Paired axial CT (left) and PSMA PET (right), 68Ga tracer. PET matrix 168×168, 4.1 mm in-plane voxel size.
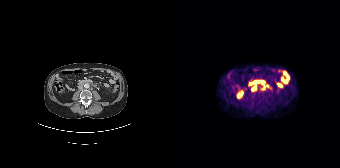
Coordinates are pixels of the whole 340×168 image, on the PET (right) panel. PSMA-avid tumor lesion bounding box (x1, y1, x2, y2): x1=252 y1=82 x2=256 y2=83. Small PSMA-avid foci (2 to 4 PET voxels across) near (center x, center y): (253, 88) / (263, 88) / (267, 85).